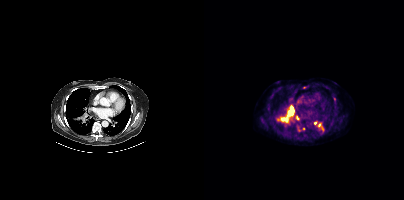
Coordinates are pixels of the whole 404×200 image, on the PET (right) panel. (showing 6 of 8 foci) PSMA-avid tumor lesion bounding boxes (x0, y0)-(x1, y1): (276, 105)-(293, 122); (319, 123)-(323, 129). Small PSMA-avid foci (2 to 4 PET voxels across) near (center x, center y): (297, 117); (315, 123); (304, 87); (303, 128).
modality: PSMA PET/CT | tracer: [18F]PSMA-1007 | view: axial | PET matrix: 200×200